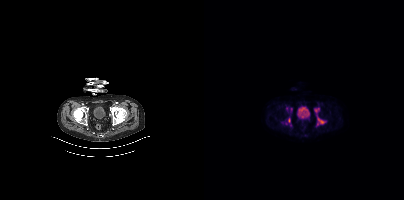
{"modality":"PSMA PET/CT","view":"axial","tracer":"18F","image_size":[404,200],"boxes_on":"pet_panel","coord_format":"x0,y0,x1,y1","partial":true,"lesion_bboxes":[[314,107,325,125],[285,117,290,124]],"small_foci_centers":[[291,109],[286,108]]}